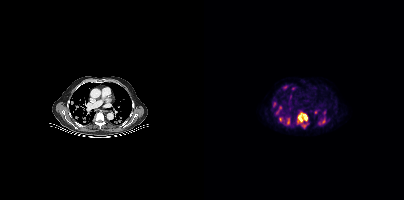
Coordinates are pixels of the whole 404×200 image, on the PET (right) panel. (showing 10 of 11 foci) PSMA-avid tumor lesion bounding boxes (x1, y1, x2, y2): x1=297 y1=113 x2=307 y2=127; x1=323 y1=111 x2=325 y2=115; x1=279 y1=117 x2=281 y2=121. Small PSMA-avid foci (2 to 4 PET voxels across) near (center x, center y): (288, 120); (285, 87); (293, 88); (274, 104); (280, 107); (323, 121); (277, 112).
modality: PSMA PET/CT | tracer: 18F-PSMA | view: axial | PET matrix: 200×200